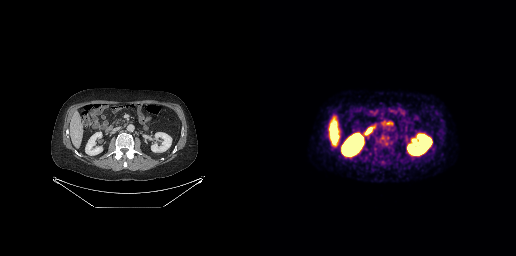
No PSMA-avid tumor lesions on this slice.